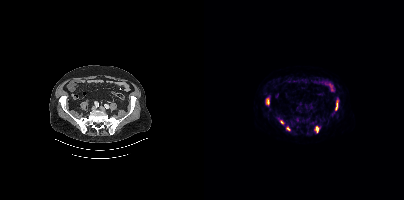
{"image_size":[404,200],"boxes_on":"pet_panel","coord_format":"x0,y0,x1,y1","lesion_bboxes":[[335,100,338,110],[314,126,319,132],[266,98,269,104],[286,127,290,130]],"small_foci_centers":[[281,121]],"modality":"PSMA PET/CT","view":"axial","tracer":"[18F]PSMA-1007"}